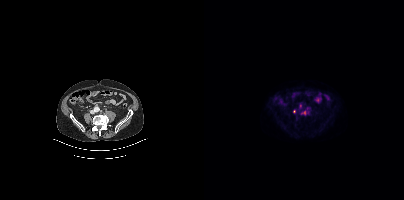
Two-panel axial: CT | PSMA PET, 18F-PSMA tracer. Slice position z = -694 mm. Coordinates are pixels of the whole 404×200 image, on the PET (right) panel. (showing 2 of 3 foci) Small PSMA-avid foci (2 to 4 PET voxels across) near (center x, center y): (303, 112), (294, 111).